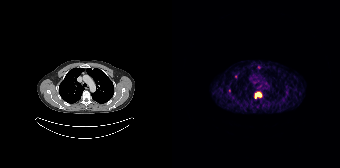
Coordinates are pixels of the whole 340×168 image, on the PET (right) panel. (showing 3 of 4 foci) PSMA-avid tumor lesion bounding box (x0,y0,x1,y1): [255,92,261,98]. Small PSMA-avid foci (2 to 4 PET voxels across) near (center x, center y): (258, 67) (235, 76).